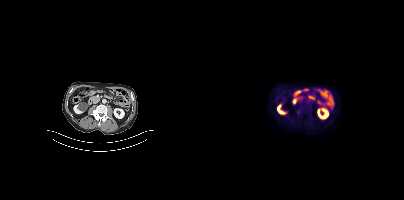
modality: PSMA PET/CT | tracer: [18F]PSMA-1007 | view: axial | PET matrix: 200×200
Coordinates are pixels of the whole 404×200 image, on the PET (right) panel. Small PSMA-avid focus (2 to 4 PET voxels across) near (center x, center y): (297, 112).